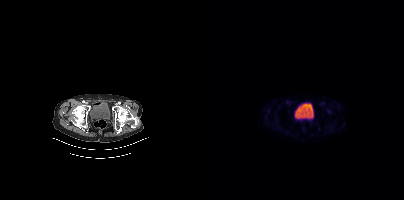
modality: PSMA PET/CT | tracer: [68Ga]Ga-PSMA-11 | view: axial
No PSMA-avid tumor lesions on this slice.